Technique: Two-panel axial: CT | PSMA PET, 68Ga-PSMA tracer. PET matrix 256×256, 2.7 mm in-plane voxel size.
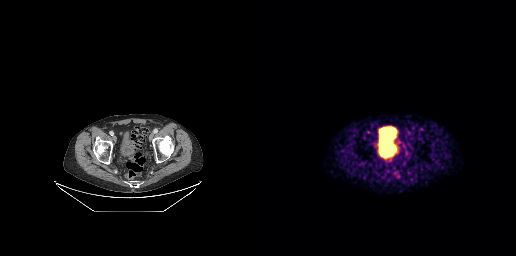
Findings: This slice has no annotated PSMA-avid lesion.